modality: PSMA PET/CT | tracer: [18F]PSMA-1007 | view: axial
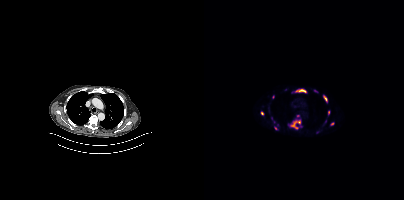
Coordinates are pixels of the whole 404×200 image, on the PET (right) panel. (showing 9 of 10 foci) PSMA-avid tumor lesion bounding boxes (x0,y0,x1,y1): [289,120,300,129]; [296,89,306,92]; [323,95,327,102]. Small PSMA-avid foci (2 to 4 PET voxels across) near (center x, center y): (262, 112); (332, 123); (328, 112); (315, 90); (297, 115); (275, 128).